Technique: Two-panel axial: CT | PSMA PET, [18F]PSMA-1007 tracer. acquired on Siemens Biograph mCT Flow 20. slice 243 of 389. PET matrix 200×200, 4.1 mm in-plane voxel size.
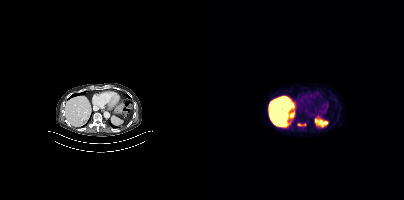
Findings: Coordinates are pixels of the whole 404×200 image, on the PET (right) panel. PSMA-avid tumor lesion bounding box (x1, y1, x2, y2): x1=297 y1=123 x2=305 y2=126.